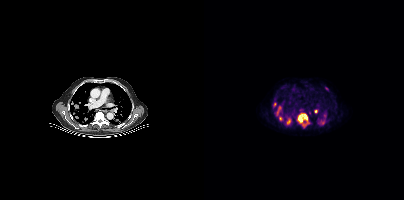
Findings: Coordinates are pixels of the whole 404×200 image, on the PET (right) panel. (showing 8 of 9 foci) PSMA-avid tumor lesion bounding boxes (x0, y0)-(x1, y1): (298, 114)-(307, 127) | (277, 106)-(281, 115). Small PSMA-avid foci (2 to 4 PET voxels across) near (center x, center y): (280, 118) | (288, 120) | (275, 104) | (316, 111) | (324, 113) | (326, 88).
Technique: Paired axial CT (left) and PSMA PET (right), 18F tracer. PET matrix 200×200, 4.1 mm in-plane voxel size.